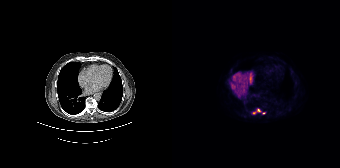
Technique: Two-panel axial: CT | PSMA PET, 18F-PSMA tracer.
Findings: Coordinates are pixels of the whole 340×168 image, on the PET (right) panel. PSMA-avid tumor lesion bounding box (x0, y0)-(x1, y1): (252, 108)-(261, 114). Small PSMA-avid focus (2 to 4 PET voxels across) near (center x, center y): (263, 113).